Paired axial CT (left) and PSMA PET (right), 18F-PSMA tracer. PET matrix 168×168, 4.1 mm in-plane voxel size.
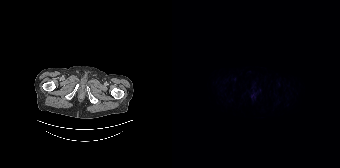
No tumor lesions annotated on this slice.